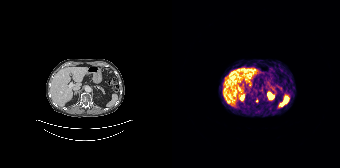
Two-panel axial: CT | PSMA PET, [68Ga]Ga-PSMA-11 tracer. Acquired on Siemens Biograph 64-4R TruePoint. Slice 114 of 195. PET matrix 168×168, 4.1 mm in-plane voxel size. Coordinates are pixels of the whole 340×168 image, on the PET (right) panel. Small PSMA-avid focus (2 to 4 PET voxels across) near (center x, center y): (256, 100).